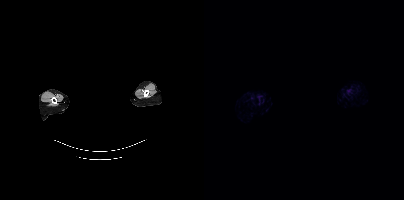
{"modality":"PSMA PET/CT","view":"axial","tracer":"18F-PSMA","image_size":[404,200],"boxes_on":"pet_panel","coord_format":"x0,y0,x1,y1","psma_avid_lesions":false,"deidentification":"head region blanked (face removed)"}